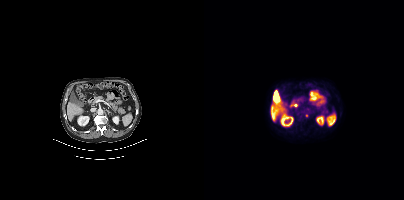
Coordinates are pixels of the whole 404×200 image, on the PET (right) panel. Small PSMA-avid focus (2 to 4 PET voxels across) near (center x, center y): (306, 115). Left: CT. Right: PSMA PET, same axial level, 18F-PSMA tracer. PET matrix 200×200, 4.1 mm in-plane voxel size.